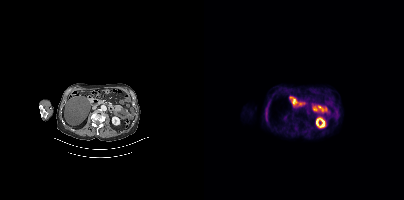
Negative for PSMA-avid disease on this slice.
modality: PSMA PET/CT | tracer: [18F]PSMA-1007 | view: axial